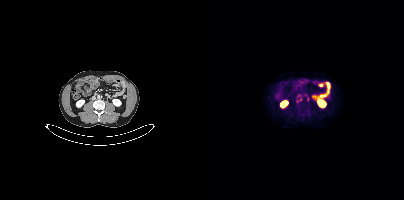
{"image_size":[404,200],"boxes_on":"pet_panel","coord_format":"x0,y0,x1,y1","partial":true,"lesion_bboxes":[[307,96,308,100]],"modality":"PSMA PET/CT","view":"axial","tracer":"18F"}